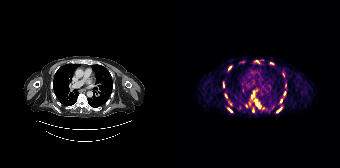
Findings: Coordinates are pixels of the whole 340×168 image, on the PET (right) panel. (showing 15 of 19 foci) PSMA-avid tumor lesion bounding boxes (x1, y1, x2, y2): x1=255 y1=100 x2=261 y2=108 / x1=252 y1=107 x2=254 y2=112 / x1=253 y1=90 x2=256 y2=94 / x1=276 y1=108 x2=281 y2=112 / x1=228 y1=66 x2=231 y2=70 / x1=228 y1=108 x2=231 y2=112 / x1=284 y1=91 x2=285 y2=95. Small PSMA-avid foci (2 to 4 PET voxels across) near (center x, center y): (271, 63) / (281, 100) / (283, 74) / (285, 86) / (230, 104) / (249, 104) / (223, 85) / (225, 95).
Technique: Paired axial CT (left) and PSMA PET (right), 68Ga tracer.